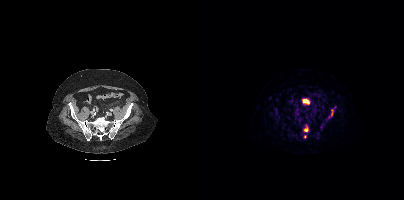
Coordinates are pixels of the whole 404×200 image, on the PET (right) panel. (showing 3 of 5 foci) PSMA-avid tumor lesion bounding boxes (x1, y1, x2, y2): x1=328 y1=109 x2=333 y2=118 / x1=304 y1=125 x2=308 y2=131. Small PSMA-avid focus (2 to 4 PET voxels across) near (center x, center y): (305, 136).
modality: PSMA PET/CT | tracer: [68Ga]Ga-PSMA-11 | view: axial